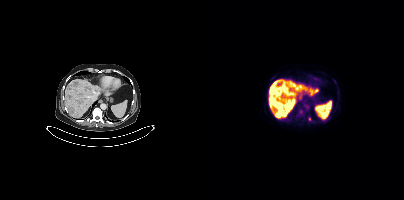
Coordinates are pixels of the whole 404×200 image, on the PET (right) panel. PSMA-avid tumor lesion bounding boxes (x0, y0)-(x1, y1): (269, 90)-(276, 95) | (276, 82)-(281, 87) | (277, 110)-(282, 115) | (299, 110)-(303, 113). Small PSMA-avid focus (2 to 4 PET voxels across) near (center x, center y): (309, 118).